Paired axial CT (left) and PSMA PET (right), 18F-PSMA tracer.
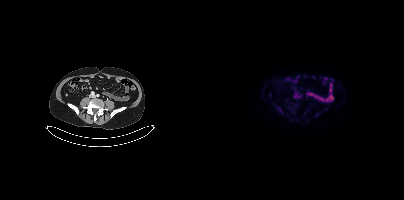
Negative for PSMA-avid disease on this slice.